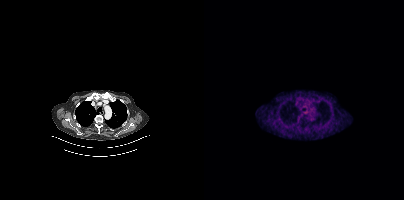
This slice has no annotated PSMA-avid lesion.
modality: PSMA PET/CT | tracer: 68Ga | view: axial